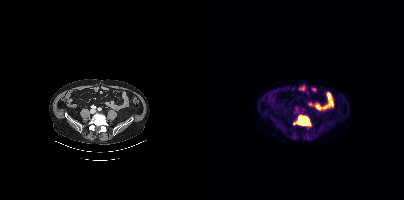
Findings: Coordinates are pixels of the whole 404×200 image, on the PET (right) panel. PSMA-avid tumor lesion bounding box (x0,y0,x1,y1): [293,115,310,125].
Technique: Left: CT. Right: PSMA PET, same axial level, 18F tracer. acquired on Siemens Biograph mCT Flow 20. slice 129 of 403. PET matrix 200×200, 4.1 mm in-plane voxel size.